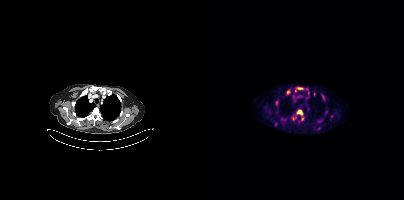
Findings: Coordinates are pixels of the whole 404×200 image, on the PET (right) panel. (showing 9 of 12 foci) PSMA-avid tumor lesion bounding boxes (x0, y0)-(x1, y1): (297, 110)-(302, 114); (297, 87)-(304, 89); (321, 94)-(325, 100); (286, 90)-(290, 94); (275, 100)-(278, 104). Small PSMA-avid foci (2 to 4 PET voxels across) near (center x, center y): (302, 119); (306, 88); (308, 92); (295, 90).
- Paired axial CT (left) and PSMA PET (right), [18F]PSMA-1007 tracer
- slice 287 of 373